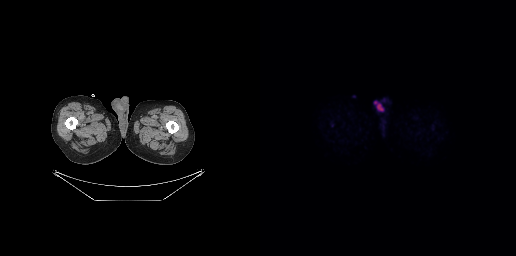
{"modality":"PSMA PET/CT","view":"axial","tracer":"[18F]PSMA-1007","image_size":[516,256],"boxes_on":"pet_panel","coord_format":"x0,y0,x1,y1","psma_avid_lesions":false}